modality: PSMA PET/CT | tracer: 18F-PSMA | view: axial | PET matrix: 200×200
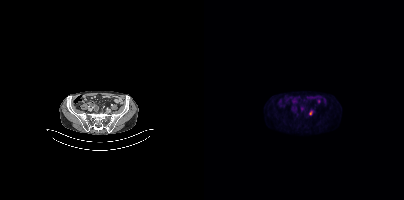
Coordinates are pixels of the whole 404×200 image, on the PET (right) panel. PSMA-avid tumor lesion bounding box (x0, y0)-(x1, y1): (309, 111)-(312, 115).